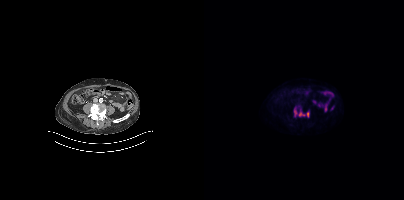
Coordinates are pixels of the whole 404×200 image, on the PET (right) panel. (showing 1 of 2 foci) PSMA-avid tumor lesion bounding box (x1, y1, x2, y2): x1=294 y1=107 x2=309 y2=117.